Technique: Two-panel axial: CT | PSMA PET, [18F]PSMA-1007 tracer. PET matrix 256×256, 2.7 mm in-plane voxel size.
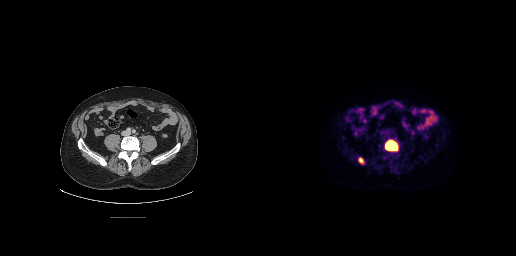
Findings: Coordinates are pixels of the whole 516×256 image, on the PET (right) panel. PSMA-avid tumor lesion bounding boxes (x0,y0,x1,y1): [384,139,398,151]; [358,157,364,164].